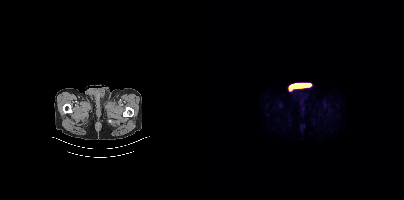
- Paired axial CT (left) and PSMA PET (right), [18F]PSMA-1007 tracer
- slice position z = -1602 mm
- PET matrix 200×200, 4.1 mm in-plane voxel size
Findings: Negative for PSMA-avid disease on this slice.